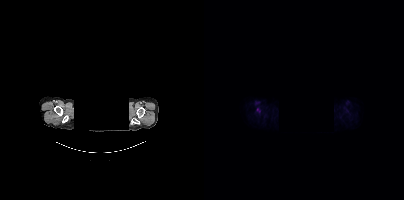
Only PSMA-avid lesion pieces thinner than 2 PET voxels on this slice (not listed).
modality: PSMA PET/CT | tracer: 18F-PSMA | view: axial | de-identification: privacy mask over head